Paired axial CT (left) and PSMA PET (right), [18F]PSMA-1007 tracer. PET matrix 200×200, 4.1 mm in-plane voxel size.
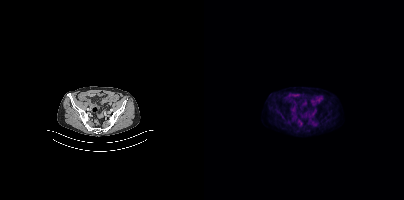
This slice has no annotated PSMA-avid lesion.